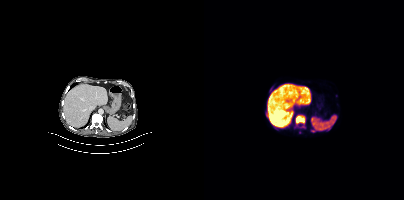
{"modality":"PSMA PET/CT","view":"axial","tracer":"18F","image_size":[404,200],"boxes_on":"pet_panel","coord_format":"x0,y0,x1,y1","lesion_bboxes":[[296,115,305,123],[311,130,315,132]]}